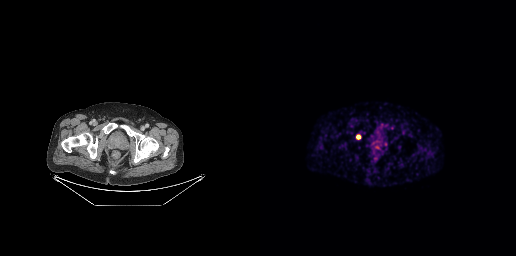
- Paired axial CT (left) and PSMA PET (right), [68Ga]Ga-PSMA-11 tracer
- slice position z = -836 mm
- PET matrix 256×256, 2.7 mm in-plane voxel size
Findings: Coordinates are pixels of the whole 516×256 image, on the PET (right) panel. PSMA-avid tumor lesion bounding box (x0, y0)-(x1, y1): (356, 135)-(360, 139).